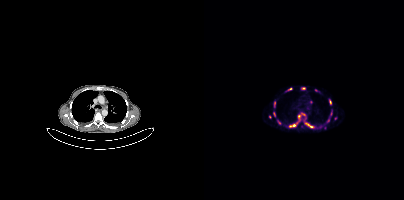
{"modality":"PSMA PET/CT","view":"axial","tracer":"68Ga-PSMA","image_size":[404,200],"boxes_on":"pet_panel","coord_format":"x0,y0,x1,y1","partial":true,"lesion_bboxes":[[301,113,306,116],[287,88,292,90],[274,101,275,107],[306,123,312,127],[273,112,275,116],[290,124,295,126]],"small_foci_centers":[[330,101],[299,116],[328,121],[303,88],[310,101],[335,118],[297,122]]}